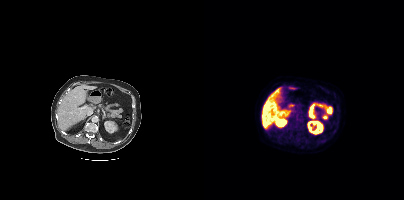
No tumor lesions annotated on this slice.